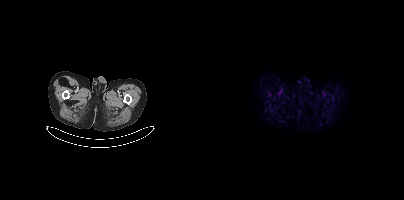
{"image_size":[404,200],"boxes_on":"pet_panel","coord_format":"x0,y0,x1,y1","psma_avid_lesions":false,"modality":"PSMA PET/CT","view":"axial","tracer":"18F-PSMA"}